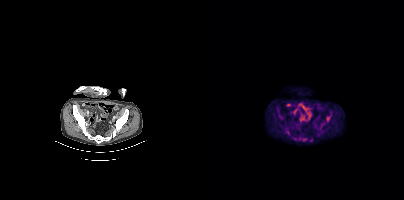
Coordinates are pixels of the whole 404×200 image, on the PET (right) panel. PSMA-avid tumor lesion bounding boxes:
| # | x0 | y0 | x1 | y1 |
|---|---|---|---|---|
| 1 | 293 | 136 | 307 | 141 |
Small PSMA-avid focus (2 to 4 PET voxels across) near (center x, center y): (327, 119).
Paired axial CT (left) and PSMA PET (right), [18F]PSMA-1007 tracer. Acquired on Siemens Biograph mCT Flow 20. Slice position z = -1382 mm.